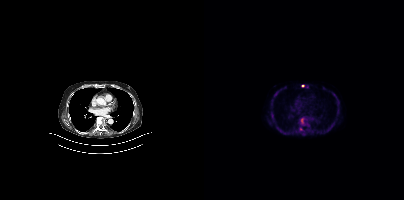
modality: PSMA PET/CT | tracer: 18F-PSMA | view: axial | PET matrix: 200×200
Coordinates are pixels of the whole 404×200 image, on the PET (right) panel. PSMA-avid tumor lesion bounding box (x1, y1, x2, y2): x1=300 y1=120 x2=305 y2=125. Small PSMA-avid foci (2 to 4 PET voxels across) near (center x, center y): (302, 85) / (300, 127).